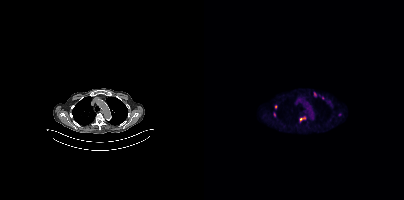
modality: PSMA PET/CT | tracer: 18F | view: axial | PET matrix: 200×200
Coordinates are pixels of the whole 404×200 image, on the PET (right) panel. PSMA-avid tumor lesion bounding boxes (x0,y0,x1,y1): [299,116,305,122]; [314,92,316,96]. Small PSMA-avid foci (2 to 4 PET voxels across) near (center x, center y): (275, 106); (274, 114); (322, 98); (339, 114).